modality: PSMA PET/CT | tracer: 18F-PSMA | view: axial | PET matrix: 200×200
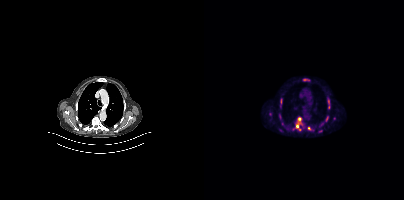
Coordinates are pixels of the whole 404×200 image, on the PET (right) panel. (showing 7 of 8 foci) PSMA-avid tumor lesion bounding boxes (x1, y1, x2, y2): x1=292 y1=116 x2=305 y2=131 / x1=327 y1=98 x2=330 y2=108 / x1=307 y1=126 x2=311 y2=130 / x1=325 y1=116 x2=328 y2=121 / x1=279 y1=114 x2=281 y2=119 / x1=305 y1=79 x2=309 y2=81. Small PSMA-avid focus (2 to 4 PET voxels across) near (center x, center y): (270, 114).